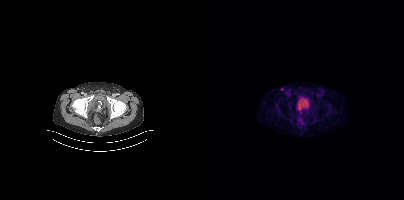
Only PSMA-avid lesion pieces thinner than 2 PET voxels on this slice (not listed). Two-panel axial: CT | PSMA PET, [18F]PSMA-1007 tracer. Acquired on Siemens Biograph mCT Flow 20. Slice 80 of 429.